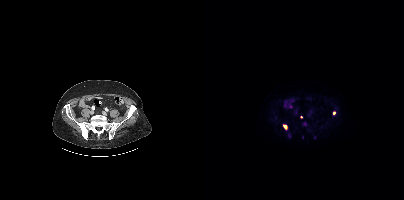
{"modality":"PSMA PET/CT","view":"axial","tracer":"[18F]PSMA-1007","image_size":[404,200],"boxes_on":"pet_panel","coord_format":"x0,y0,x1,y1","lesion_bboxes":[[283,124,287,129]],"small_foci_centers":[[333,113],[301,116]]}